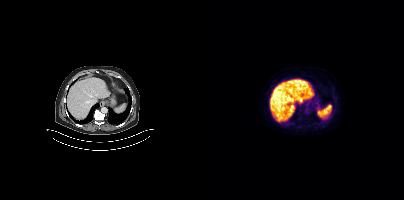
No tumor lesions annotated on this slice.